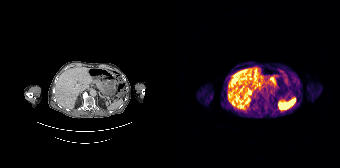
This slice has no annotated PSMA-avid lesion.